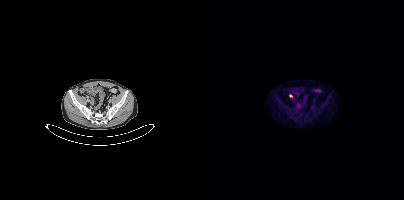
Findings: Coordinates are pixels of the whole 404×200 image, on the PET (right) panel. Small PSMA-avid focus (2 to 4 PET voxels across) near (center x, center y): (290, 95).
Technique: Paired axial CT (left) and PSMA PET (right), 18F-PSMA tracer. acquired on Siemens Biograph mCT Flow 20. slice position z = -1584 mm. PET matrix 200×200, 4.1 mm in-plane voxel size.